Two-panel axial: CT | PSMA PET, [18F]PSMA-1007 tracer. Acquired on Siemens Biograph mCT Flow 20. PET matrix 200×200, 4.1 mm in-plane voxel size.
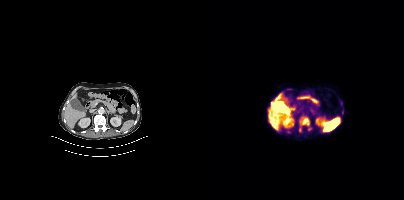
Coordinates are pixels of the whole 404×200 image, on the PET (right) panel. (showing 2 of 3 foci) PSMA-avid tumor lesion bounding box (x0, y0)-(x1, y1): (300, 120)-(309, 125). Small PSMA-avid focus (2 to 4 PET voxels across) near (center x, center y): (299, 129).